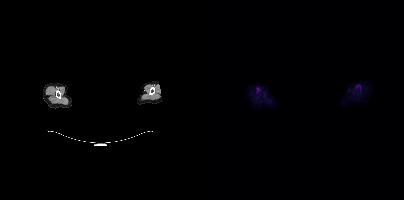
Face de-identified by blanking a block of the head. Two-panel axial: CT | PSMA PET, 18F-PSMA tracer. This slice has no annotated PSMA-avid lesion.